modality: PSMA PET/CT | tracer: [18F]PSMA-1007 | view: axial | PET matrix: 200×200
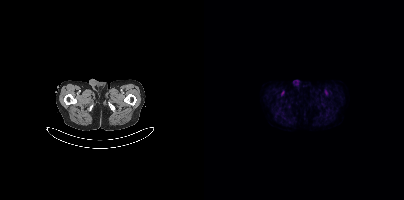
No tumor lesions annotated on this slice.